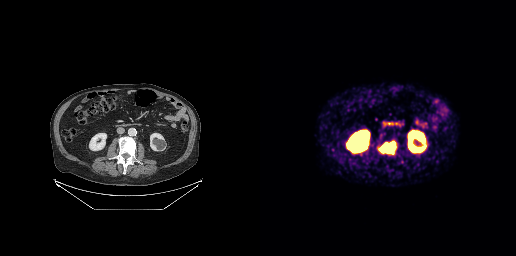
Paired axial CT (left) and PSMA PET (right), 68Ga tracer. Coordinates are pixels of the whole 516×256 image, on the PET (right) panel. PSMA-avid tumor lesion bounding box (x0,y0,x1,y1): [379,140,395,153].